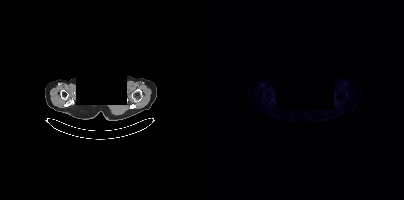
No tumor lesions annotated on this slice.
redaction: privacy mask over head | modality: PSMA PET/CT | tracer: 68Ga-PSMA | view: axial | PET matrix: 200×200